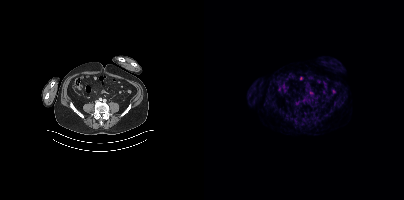
Two-panel axial: CT | PSMA PET, [68Ga]Ga-PSMA-11 tracer. Acquired on Siemens Biograph mCT Flow 20. Slice 155 of 429. No tumor lesions annotated on this slice.